modality: PSMA PET/CT | tracer: 18F | view: axial | PET matrix: 200×200
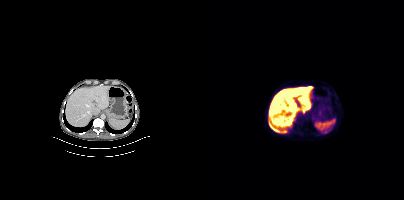
This slice has no annotated PSMA-avid lesion.